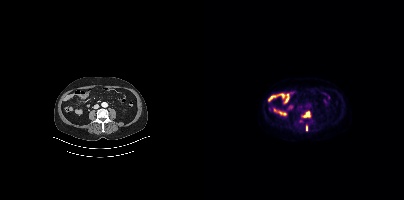
Coordinates are pixels of the whole 404×200 image, on the PET (right) panel. PSMA-avid tumor lesion bounding boxes (x1, y1, x2, y2): x1=303 y1=111 x2=309 y2=117; x1=306 y1=126 x2=307 y2=130.
modality: PSMA PET/CT | tracer: 18F-PSMA | view: axial